modality: PSMA PET/CT | tracer: 18F | view: axial | PET matrix: 200×200
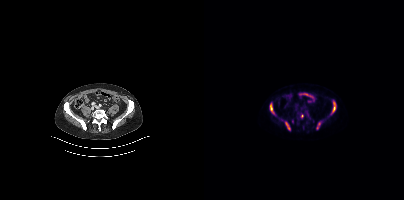
Coordinates are pixels of the whole 404×200 image, on the PET (right) panel. (showing 6 of 7 foci) PSMA-avid tumor lesion bounding boxes (x1, y1, x2, y2): x1=332 y1=101 x2=335 y2=112 | x1=270 y1=103 x2=274 y2=114 | x1=285 y1=122 x2=290 y2=130 | x1=317 y1=121 x2=321 y2=129. Small PSMA-avid foci (2 to 4 PET voxels across) near (center x, center y): (302, 116) | (307, 115).